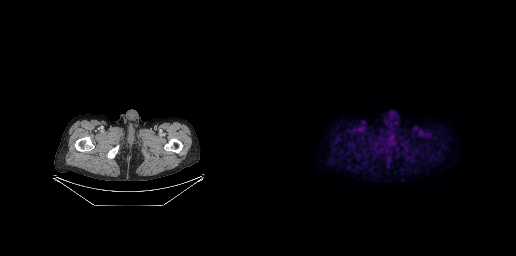
modality: PSMA PET/CT | tracer: 18F-PSMA | view: axial
No PSMA-avid tumor lesions on this slice.